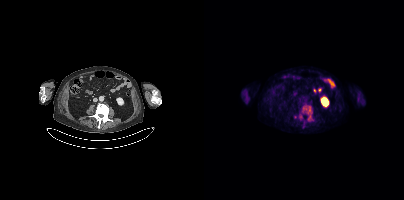
- Two-panel axial: CT | PSMA PET, [18F]PSMA-1007 tracer
Findings: Coordinates are pixels of the whole 404×200 image, on the PET (right) panel. (showing 2 of 3 foci) PSMA-avid tumor lesion bounding box (x0, y0)-(x1, y1): (302, 105)-(312, 120). Small PSMA-avid focus (2 to 4 PET voxels across) near (center x, center y): (300, 116).